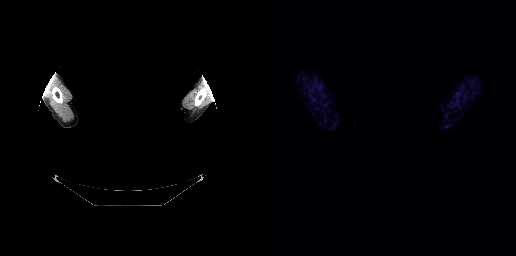
{"image_size":[516,256],"boxes_on":"pet_panel","coord_format":"x0,y0,x1,y1","psma_avid_lesions":false,"modality":"PSMA PET/CT","view":"axial","tracer":"18F-PSMA","redaction":"facial region redacted"}